modality: PSMA PET/CT | tracer: [18F]PSMA-1007 | view: axial | PET matrix: 200×200
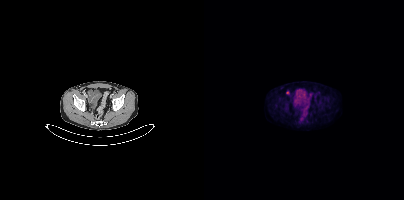
Only PSMA-avid lesion pieces thinner than 2 PET voxels on this slice (not listed).